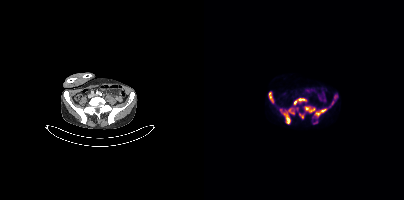
Findings: Coordinates are pixels of the whole 404×200 image, on the PET (right) panel. (showing 10 of 11 foci) PSMA-avid tumor lesion bounding boxes (x0,y0,x1,y1): [283,108,294,123], [305,106,315,112], [294,98,306,104], [313,110,320,118], [269,92,274,103], [331,94,337,105], [279,108,284,111], [299,114,303,118], [313,121,317,123]. Small PSMA-avid focus (2 to 4 PET voxels across) near (center x, center y): (324, 110).
- Paired axial CT (left) and PSMA PET (right), [18F]PSMA-1007 tracer
- acquired on Siemens Biograph mCT Flow 20
- PET matrix 200×200, 4.1 mm in-plane voxel size